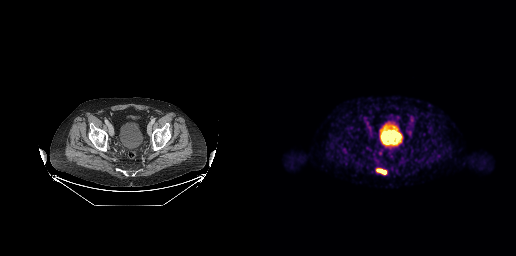
{"image_size":[516,256],"boxes_on":"pet_panel","coord_format":"x0,y0,x1,y1","lesion_bboxes":[[376,168,386,174]],"modality":"PSMA PET/CT","view":"axial","tracer":"18F"}